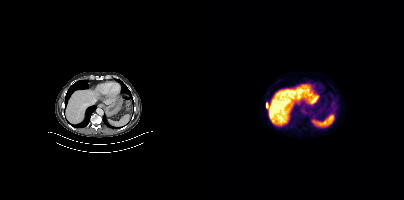
Technique: Paired axial CT (left) and PSMA PET (right), 18F tracer. slice position z = -623 mm.
Findings: Coordinates are pixels of the whole 404×200 image, on the PET (right) panel. PSMA-avid tumor lesion bounding box (x0, y0)-(x1, y1): (266, 103)-(268, 107).